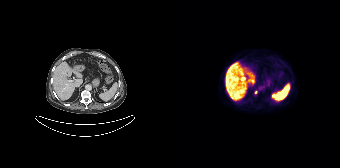
Findings: Coordinates are pixels of the whole 340×168 image, on the PET (right) panel. Small PSMA-avid focus (2 to 4 PET voxels across) near (center x, center y): (256, 92).
Technique: Paired axial CT (left) and PSMA PET (right), 18F tracer. acquired on Siemens Biograph 64-4R TruePoint. PET matrix 168×168, 4.1 mm in-plane voxel size.